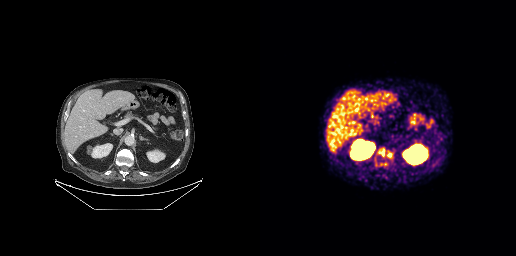
{"modality":"PSMA PET/CT","view":"axial","tracer":"68Ga-PSMA","image_size":[516,256],"boxes_on":"pet_panel","coord_format":"x0,y0,x1,y1","lesion_bboxes":[[378,148,385,156],[387,151,392,158]],"small_foci_centers":[[385,164],[381,164]]}